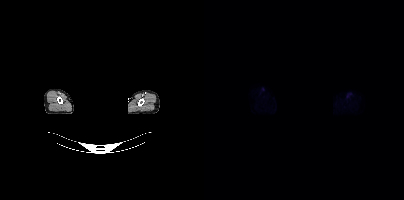
{"modality":"PSMA PET/CT","view":"axial","tracer":"18F","image_size":[404,200],"boxes_on":"pet_panel","coord_format":"x0,y0,x1,y1","redaction":"face masked with black rectangle","psma_avid_lesions":false}